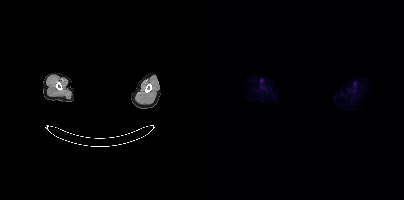
This slice has no annotated PSMA-avid lesion. Two-panel axial: CT | PSMA PET, [18F]PSMA-1007 tracer. Acquired on Siemens Biograph mCT Flow 20. Slice position z = -853 mm. The face region was removed for patient privacy by blanking a rectangle over the head.